modality: PSMA PET/CT | tracer: [68Ga]Ga-PSMA-11 | view: axial | PET matrix: 256×256
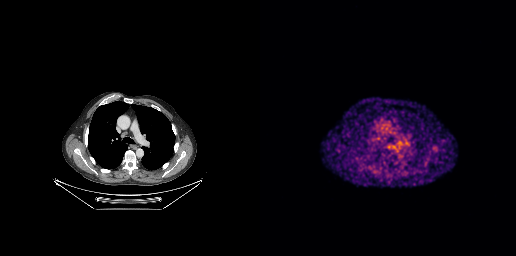
Coordinates are pixels of the whole 516×256 image, on the PET (right) panel. Small PSMA-avid focus (2 to 4 PET voxels across) near (center x, center y): (436, 146).